- Left: CT. Right: PSMA PET, same axial level, 18F-PSMA tracer
- slice position z = -528 mm
- PET matrix 200×200, 4.1 mm in-plane voxel size
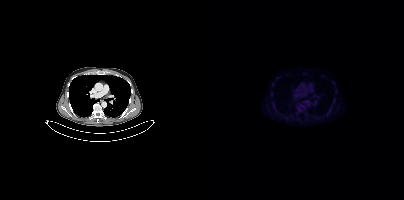
Findings: Coordinates are pixels of the whole 404×200 image, on the PET (right) panel. Small PSMA-avid focus (2 to 4 PET voxels across) near (center x, center y): (299, 110).